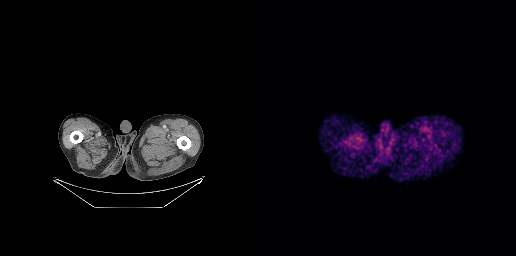
{"modality":"PSMA PET/CT","view":"axial","tracer":"68Ga-PSMA","image_size":[516,256],"boxes_on":"pet_panel","coord_format":"x0,y0,x1,y1","psma_avid_lesions":false}